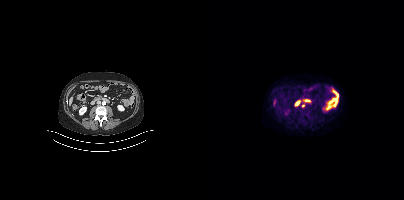
{"modality":"PSMA PET/CT","view":"axial","tracer":"[18F]PSMA-1007","image_size":[404,200],"boxes_on":"pet_panel","coord_format":"x0,y0,x1,y1","lesion_bboxes":[],"small_foci_centers":[[303,105]]}